modality: PSMA PET/CT | tracer: 18F-PSMA | view: axial
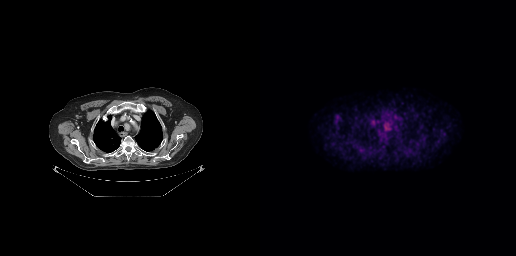
Coordinates are pixels of the whole 516×256 image, on the PET (right) panel. PSMA-avid tumor lesion bounding box (x0, y0)-(x1, y1): (384, 122)-(390, 128).